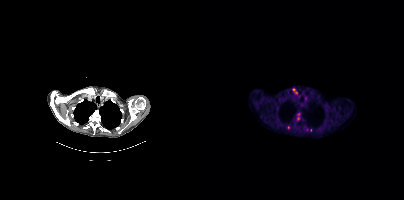
Findings: Coordinates are pixels of the whole 404×200 image, on the PET (right) panel. (showing 6 of 7 foci) Small PSMA-avid foci (2 to 4 PET voxels across) near (center x, center y): (298, 118); (298, 114); (288, 127); (293, 89); (310, 130); (296, 92).
Technique: Paired axial CT (left) and PSMA PET (right), 18F-PSMA tracer. slice 321 of 403.